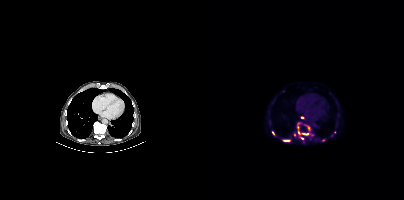
Coordinates are pixels of the whole 404×200 image, on the PET (right) panel. (showing 10 of 12 foci) PSMA-avid tumor lesion bounding boxes (x0, y0)-(x1, y1): (302, 133)-(308, 135) / (283, 140)-(289, 141) / (296, 123)-(299, 128) / (306, 125)-(309, 129). Small PSMA-avid foci (2 to 4 PET voxels across) near (center x, center y): (299, 132) / (294, 134) / (302, 117) / (323, 140) / (302, 138) / (272, 132).